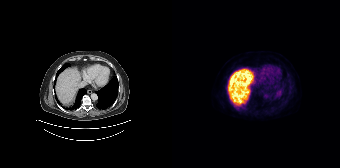
No PSMA-avid tumor lesions on this slice.